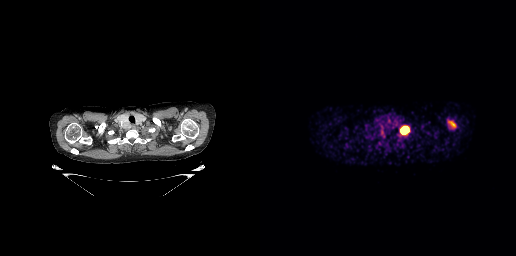
Coordinates are pixels of the whole 516×256 image, on the PET (right) panel. PSMA-avid tumor lesion bounding boxes (x1, y1, x2, y2): x1=400 y1=125 x2=409 y2=135 | x1=449 y1=121 x2=455 y2=126.